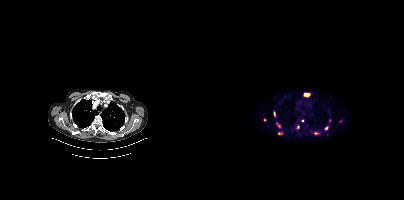
Left: CT. Right: PSMA PET, same axial level, 68Ga tracer. PET matrix 200×200, 4.1 mm in-plane voxel size.
Coordinates are pixels of the whole 404×200 image, on the PET (right) panel. PSMA-avid tumor lesion bounding boxes (partial; 1 more focus not listed):
| # | x0 | y0 | x1 | y1 |
|---|---|---|---|---|
| 1 | 304 | 93 | 308 | 96 |
| 2 | 274 | 111 | 275 | 116 |
| 3 | 276 | 123 | 280 | 127 |
| 4 | 278 | 132 | 282 | 134 |
Small PSMA-avid foci (2 to 4 PET voxels across) near (center x, center y): (315, 133); (298, 127); (326, 128); (264, 120); (329, 120); (302, 120).